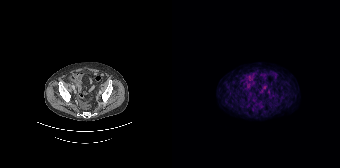
{"image_size":[340,168],"boxes_on":"pet_panel","coord_format":"x0,y0,x1,y1","psma_avid_lesions":false,"modality":"PSMA PET/CT","view":"axial","tracer":"68Ga-PSMA"}